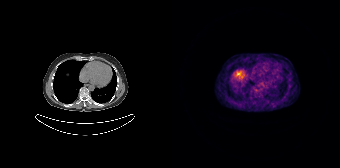
Two-panel axial: CT | PSMA PET, [68Ga]Ga-PSMA-11 tracer. Acquired on Siemens Biograph 64-4R TruePoint. PET matrix 168×168, 4.1 mm in-plane voxel size. This slice has no annotated PSMA-avid lesion.